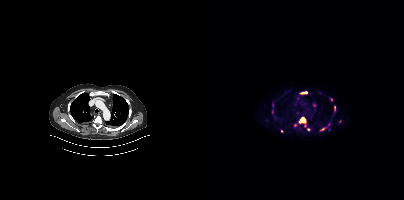
modality: PSMA PET/CT | tracer: [18F]PSMA-1007 | view: axial
Coordinates are pixels of the whole 404×200 image, on the PET (right) panel. (showing 8 of 11 foci) PSMA-avid tumor lesion bounding boxes (x1, y1, x2, y2): x1=299 y1=117 x2=306 y2=127 | x1=300 y1=91 x2=307 y2=94 | x1=334 y1=105 x2=336 y2=110 | x1=320 y1=128 x2=325 y2=130. Small PSMA-avid foci (2 to 4 PET voxels across) near (center x, center y): (330, 99) | (308, 129) | (295, 124) | (281, 131).